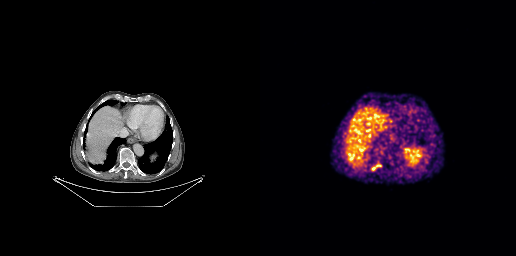
{"modality":"PSMA PET/CT","view":"axial","tracer":"68Ga","image_size":[516,256],"boxes_on":"pet_panel","coord_format":"x0,y0,x1,y1","lesion_bboxes":[[371,162,381,170]]}